- Left: CT. Right: PSMA PET, same axial level, [18F]PSMA-1007 tracer
- acquired on Siemens Biograph mCT Flow 20
- PET matrix 200×200, 4.1 mm in-plane voxel size
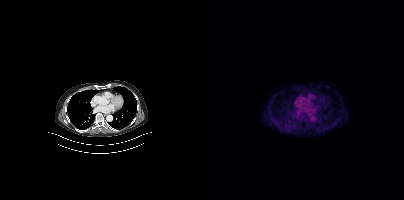
Findings: No tumor lesions annotated on this slice.